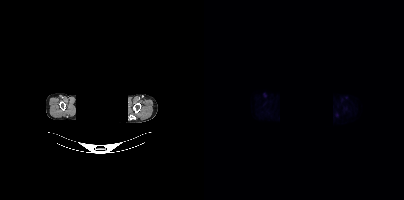
redaction: rectangular block over head set to black | modality: PSMA PET/CT | tracer: [18F]PSMA-1007 | view: axial | PET matrix: 200×200
No tumor lesions annotated on this slice.